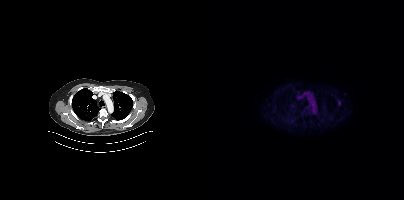
Paired axial CT (left) and PSMA PET (right), 18F-PSMA tracer. Acquired on Siemens Biograph mCT Flow 20. Slice 325 of 436. PET matrix 200×200, 4.1 mm in-plane voxel size. Only PSMA-avid lesion pieces thinner than 2 PET voxels on this slice (not listed).